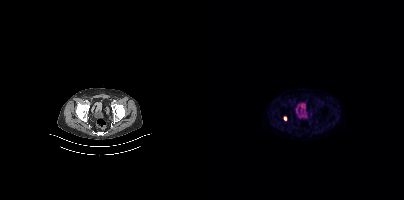
{"modality":"PSMA PET/CT","view":"axial","tracer":"18F","image_size":[404,200],"boxes_on":"pet_panel","coord_format":"x0,y0,x1,y1","lesion_bboxes":[[284,116,286,120]]}